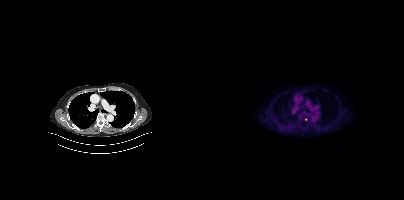
Only PSMA-avid lesion pieces thinner than 2 PET voxels on this slice (not listed).